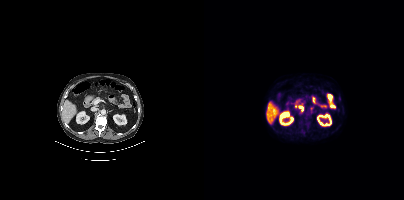
Two-panel axial: CT | PSMA PET, [18F]PSMA-1007 tracer. Acquired on Siemens Biograph mCT Flow 20. Slice 210 of 417.
Coordinates are pixels of the whole 404×200 image, on the PET (right) panel. PSMA-avid tumor lesion bounding boxes:
| # | x0 | y0 | x1 | y1 |
|---|---|---|---|---|
| 1 | 299 | 106 | 303 | 110 |